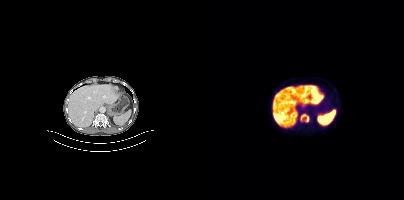
Left: CT. Right: PSMA PET, same axial level, 18F-PSMA tracer. Slice position z = 260 mm.
Coordinates are pixels of the whole 404×200 image, on the PET (right) panel. PSMA-avid tumor lesion bounding boxes (partial; 1 more focus not listed):
| # | x0 | y0 | x1 | y1 |
|---|---|---|---|---|
| 1 | 300 | 113 | 309 | 122 |